modality: PSMA PET/CT | tracer: 18F-PSMA | view: axial
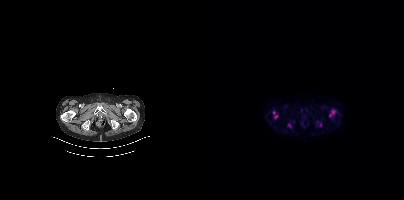
Coordinates are pixels of the whole 404×200 image, on the PET (right) panel. PSMA-avid tumor lesion bounding boxes (x1, y1, x2, y2): x1=330 y1=110 x2=335 y2=117 / x1=273 y1=111 x2=277 y2=118 / x1=287 y1=123 x2=291 y2=127 / x1=317 y1=121 x2=321 y2=126.